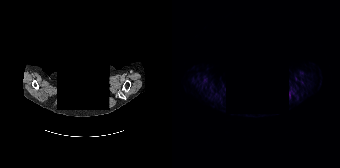
Negative for PSMA-avid disease on this slice. Two-panel axial: CT | PSMA PET, 68Ga tracer. Slice 177 of 195. A rectangular block over the head has been blanked out for de-identification.